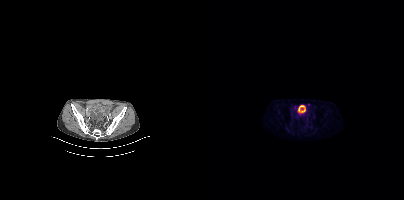
Coordinates are pixels of the whole 404×200 image, on the PET (right) panel. PSMA-avid tumor lesion bounding boxes (x0,y0,x1,y1): [298,105,304,113]; [301,109,305,112]. Small PSMA-avid focus (2 to 4 PET voxels across) near (center x, center y): (294, 107).
modality: PSMA PET/CT | tracer: 18F | view: axial | PET matrix: 200×200